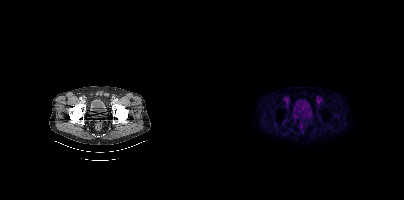
{"image_size":[404,200],"boxes_on":"pet_panel","coord_format":"x0,y0,x1,y1","psma_avid_lesions":false,"modality":"PSMA PET/CT","view":"axial","tracer":"18F-PSMA"}